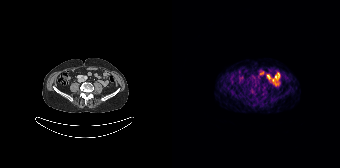
No PSMA-avid tumor lesions on this slice.